- Two-panel axial: CT | PSMA PET, 18F-PSMA tracer
- slice position z = -1352 mm
- PET matrix 200×200, 4.1 mm in-plane voxel size
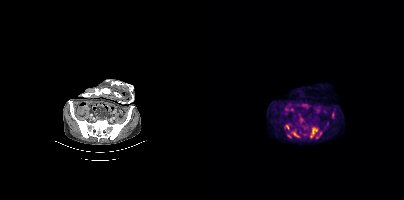
Findings: Coordinates are pixels of the whole 404×200 image, on the PET (right) panel. (showing 6 of 8 foci) PSMA-avid tumor lesion bounding boxes (x1, y1, x2, y2): x1=310 y1=127 x2=318 y2=138 | x1=291 y1=129 x2=300 y2=137 | x1=316 y1=131 x2=321 y2=138 | x1=332 y1=112 x2=334 y2=118 | x1=286 y1=125 x2=289 y2=129. Small PSMA-avid focus (2 to 4 PET voxels across) near (center x, center y): (289, 136).